Technique: Paired axial CT (left) and PSMA PET (right), 18F-PSMA tracer. acquired on Siemens Biograph 64-4R TruePoint. slice 104 of 165.
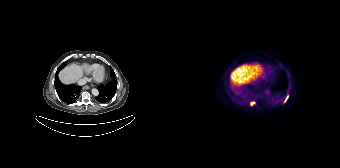
Findings: Coordinates are pixels of the whole 340×168 image, on the PET (right) panel. PSMA-avid tumor lesion bounding boxes (x1, y1, x2, y2): x1=284 y1=95 x2=288 y2=102 | x1=250 y1=101 x2=255 y2=105.